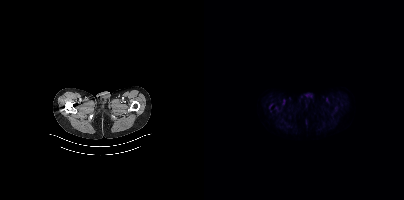
Findings: No tumor lesions annotated on this slice.
Technique: Left: CT. Right: PSMA PET, same axial level, 18F tracer. acquired on Siemens Biograph mCT Flow 20. slice position z = -863 mm.